modality: PSMA PET/CT | tracer: [68Ga]Ga-PSMA-11 | view: axial | PET matrix: 168×168
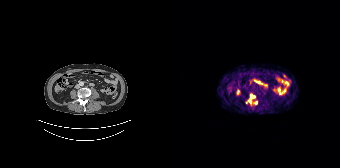
Coordinates are pixels of the whole 340×168 image, on the PET (right) panel. PSMA-avid tumor lesion bounding box (x1, y1, x2, y2): x1=250 y1=94 x2=254 y2=97. Small PSMA-avid foci (2 to 4 PET voxels across) near (center x, center y): (249, 101); (255, 102).